Technique: Two-panel axial: CT | PSMA PET, 18F-PSMA tracer. acquired on Siemens Biograph mCT Flow 20. PET matrix 200×200, 4.1 mm in-plane voxel size.
Note: The face region was removed for patient privacy by blanking a rectangle over the head.
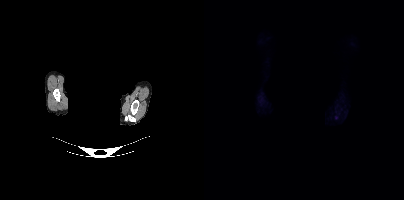
Findings: No tumor lesions annotated on this slice.